- Left: CT. Right: PSMA PET, same axial level, 18F-PSMA tracer
- PET matrix 200×200, 4.1 mm in-plane voxel size
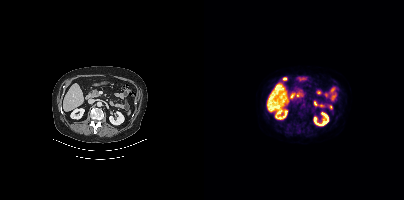
Findings: No tumor lesions annotated on this slice.